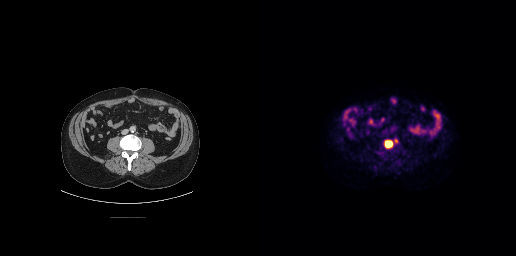
Technique: Left: CT. Right: PSMA PET, same axial level, 18F tracer. acquired on GE Discovery 690. slice position z = -559 mm. PET matrix 256×256, 2.7 mm in-plane voxel size.
Findings: Coordinates are pixels of the whole 516×256 image, on the PET (right) panel. PSMA-avid tumor lesion bounding box (x1, y1, x2, y2): x1=384 y1=139 x2=393 y2=148. Small PSMA-avid focus (2 to 4 PET voxels across) near (center x, center y): (396, 140).